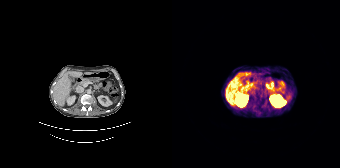
No PSMA-avid tumor lesions on this slice. Paired axial CT (left) and PSMA PET (right), [68Ga]Ga-PSMA-11 tracer. Acquired on Siemens Biograph 64-4R TruePoint. Slice 98 of 195. PET matrix 168×168, 4.1 mm in-plane voxel size.